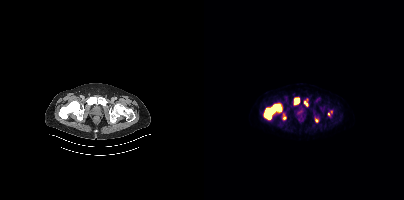
Two-panel axial: CT | PSMA PET, 18F-PSMA tracer. Acquired on Siemens Biograph mCT Flow 20. Slice 58 of 444. PET matrix 200×200, 4.1 mm in-plane voxel size. Coordinates are pixels of the whole 404×200 image, on the PET (right) panel. PSMA-avid tumor lesion bounding boxes (x0, y0)-(x1, y1): (264, 104)-(281, 119) / (295, 98)-(299, 103) / (304, 101)-(307, 106) / (283, 114)-(286, 119). Small PSMA-avid foci (2 to 4 PET voxels across) near (center x, center y): (316, 120) / (328, 113).